- Left: CT. Right: PSMA PET, same axial level, [18F]PSMA-1007 tracer
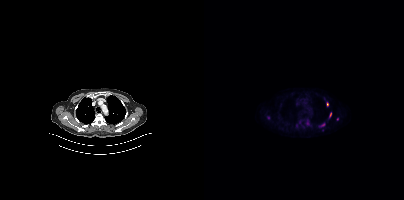
Findings: Coordinates are pixels of the whole 404×200 image, on the PET (right) panel. Small PSMA-avid foci (2 to 4 PET voxels across) near (center x, center y): (327, 104); (330, 114); (337, 119); (323, 124).